Paired axial CT (left) and PSMA PET (right), 68Ga-PSMA tracer. Acquired on GE Discovery 690.
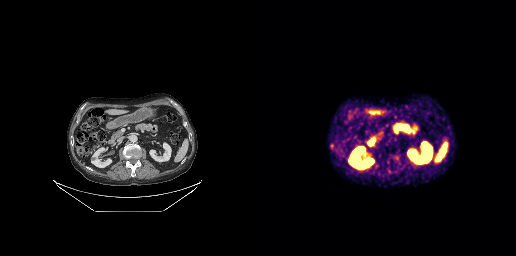
Coordinates are pixels of the whole 516×256 image, on the PET (right) panel. PSMA-avid tumor lesion bounding box (x0, y0)-(x1, y1): (330, 144)-(333, 148).